Left: CT. Right: PSMA PET, same axial level, 18F-PSMA tracer. Acquired on Siemens Biograph mCT Flow 20. Slice 285 of 466.
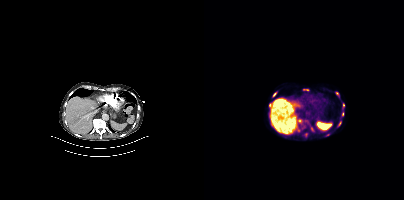
Coordinates are pixels of the whole 404×200 image, on the PET (right) panel. PSMA-avid tumor lesion bounding boxes (partial; 2 more foci not listed):
| # | x0 | y0 | x1 | y1 |
|---|---|---|---|---|
| 1 | 335 | 92 | 339 | 96 |
| 2 | 269 | 103 | 271 | 107 |
| 3 | 343 | 103 | 344 | 108 |
| 4 | 342 | 112 | 344 | 116 |
| 5 | 296 | 127 | 299 | 131 |
| 6 | 271 | 124 | 274 | 128 |
Small PSMA-avid foci (2 to 4 PET voxels across) near (center x, center y): (274, 94); (300, 121); (340, 123); (311, 129); (307, 89).